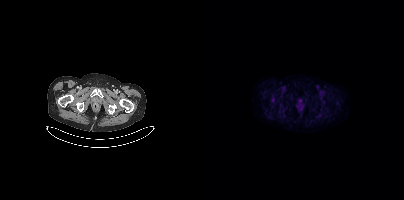
Paired axial CT (left) and PSMA PET (right), 18F-PSMA tracer. Acquired on Siemens Biograph mCT Flow 20. This slice has no annotated PSMA-avid lesion.